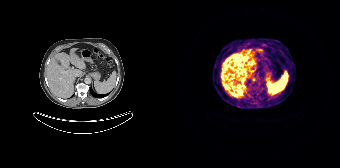
modality: PSMA PET/CT | tracer: 68Ga | view: axial
Coordinates are pixels of the whole 340×168 image, on the PET (right) panel. Small PSMA-avid focus (2 to 4 PET voxels across) near (center x, center y): (253, 79).